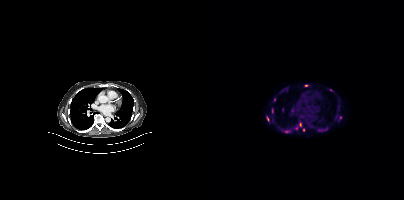
- Two-panel axial: CT | PSMA PET, [18F]PSMA-1007 tracer
- acquired on Siemens Biograph mCT Flow 20
- slice 275 of 413
Findings: Coordinates are pixels of the whole 404×200 image, on the PET (right) panel. (showing 8 of 10 foci) PSMA-avid tumor lesion bounding boxes (x1, y1, x2, y2): x1=283 y1=130 x2=289 y2=133 / x1=323 y1=127 x2=328 y2=130. Small PSMA-avid foci (2 to 4 PET voxels across) near (center x, center y): (268, 118) / (274, 99) / (300, 124) / (306, 85) / (330, 89) / (296, 128).